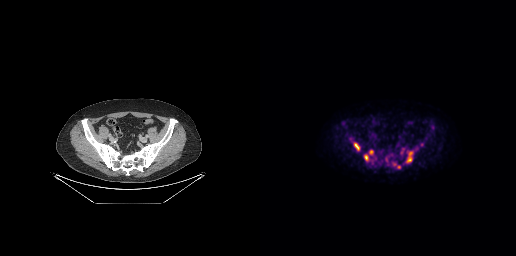
Coordinates are pixels of the whole 516×256 image, on the PET (right) panel. (showing 6 of 7 foci) PSMA-avid tumor lesion bounding boxes (x0, y0)-(x1, y1): (407, 151)-(413, 160) | (353, 142)-(360, 151) | (364, 154)-(368, 161) | (369, 150)-(373, 154). Small PSMA-avid foci (2 to 4 PET voxels across) near (center x, center y): (399, 167) | (394, 164).